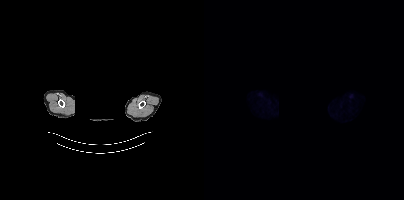
Findings: Negative for PSMA-avid disease on this slice.
Technique: Paired axial CT (left) and PSMA PET (right), 18F-PSMA tracer. slice 369 of 411. PET matrix 200×200, 4.1 mm in-plane voxel size.
Note: Privacy masking over the head, with the pixels inside a rectangle set to black.